Paired axial CT (left) and PSMA PET (right), 18F tracer.
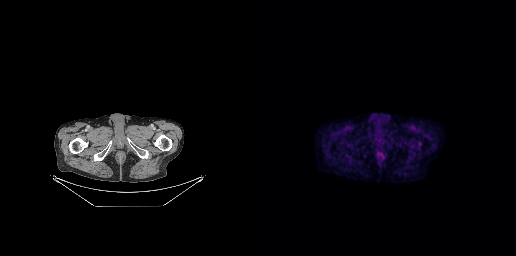
Negative for PSMA-avid disease on this slice.